- Paired axial CT (left) and PSMA PET (right), 18F tracer
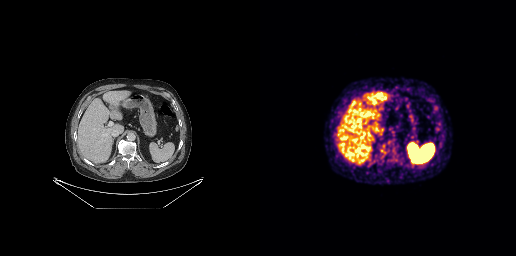
Findings: Negative for PSMA-avid disease on this slice.